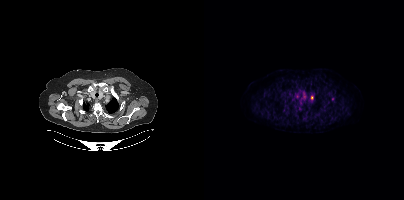
Left: CT. Right: PSMA PET, same axial level, [18F]PSMA-1007 tracer. Slice 356 of 435. PET matrix 200×200, 4.1 mm in-plane voxel size. Coordinates are pixels of the whole 404×200 image, on the PET (right) panel. Small PSMA-avid focus (2 to 4 PET voxels across) near (center x, center y): (332, 98).